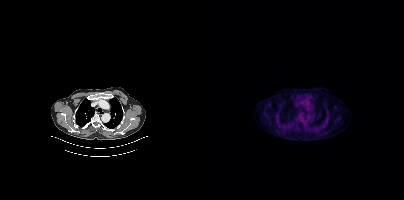
modality: PSMA PET/CT | tracer: 18F-PSMA | view: axial | PET matrix: 200×200
No tumor lesions annotated on this slice.